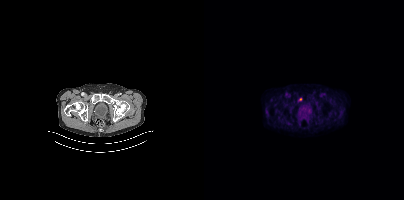
{"image_size":[404,200],"boxes_on":"pet_panel","coord_format":"x0,y0,x1,y1","lesion_bboxes":[],"small_foci_centers":[[300,99]],"modality":"PSMA PET/CT","view":"axial","tracer":"[18F]PSMA-1007"}